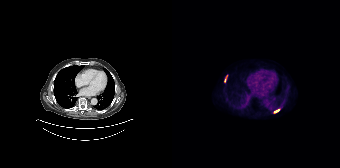
{"modality":"PSMA PET/CT","view":"axial","tracer":"18F-PSMA","image_size":[340,168],"boxes_on":"pet_panel","coord_format":"x0,y0,x1,y1","partial":true,"lesion_bboxes":[[274,109,279,112]],"small_foci_centers":[[224,80]]}